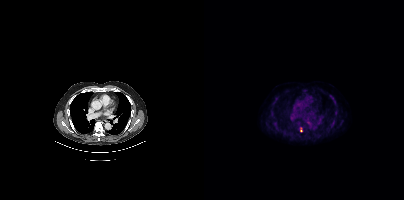
Coordinates are pixels of the whole 404×200 image, on the PET (right) panel. PSMA-avid tumor lesion bounding box (x1, y1, x2, y2): x1=300 y1=127 x2=302 y2=132.